- Paired axial CT (left) and PSMA PET (right), [18F]PSMA-1007 tracer
- acquired on Siemens Biograph mCT Flow 20
- slice 257 of 415
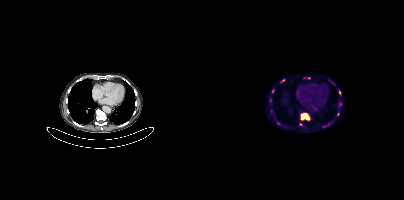
Findings: Coordinates are pixels of the whole 404×200 image, on the PET (right) panel. (showing 7 of 10 foci) PSMA-avid tumor lesion bounding boxes (x1, y1, x2, y2): x1=301 y1=113 x2=309 y2=120 | x1=280 y1=79 x2=284 y2=82 | x1=339 y1=90 x2=340 y2=94. Small PSMA-avid foci (2 to 4 PET voxels across) near (center x, center y): (338, 114) | (273, 91) | (340, 104) | (300, 124).